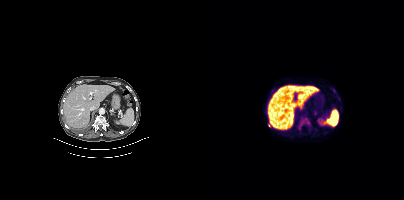
{"modality":"PSMA PET/CT","view":"axial","tracer":"18F-PSMA","image_size":[404,200],"boxes_on":"pet_panel","coord_format":"x0,y0,x1,y1","partial":true,"lesion_bboxes":[[301,118,309,124]]}